Technique: Paired axial CT (left) and PSMA PET (right), 18F-PSMA tracer. acquired on Siemens Biograph mCT Flow 20. PET matrix 200×200, 4.1 mm in-plane voxel size.
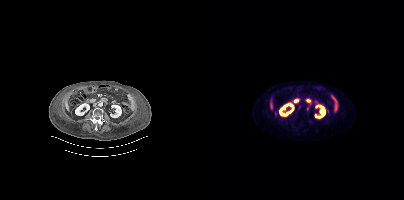
Findings: Coordinates are pixels of the whole 404×200 image, on the PET (right) panel. PSMA-avid tumor lesion bounding box (x0,y0,x1,y1): [298,105,301,110]. Small PSMA-avid focus (2 to 4 PET voxels across) near (center x, center y): (308, 107).